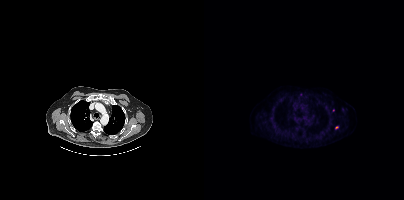
Coordinates are pixels of the whole 404×200 image, on the PET (right) panel. Small PSMA-avid foci (2 to 4 PET voxels across) near (center x, center y): (336, 127); (333, 110).